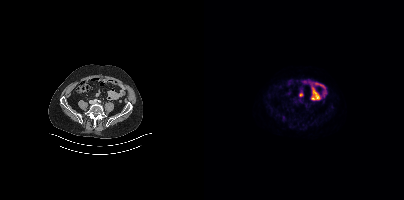
No tumor lesions annotated on this slice.